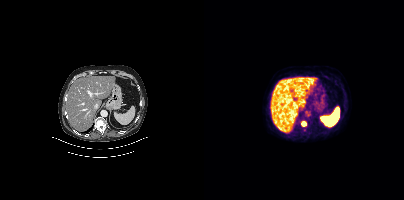
Coordinates are pixels of the whole 404×200 image, on the PET (right) panel. PSMA-avid tumor lesion bounding box (x1, y1, x2, y2): x1=302 y1=121 x2=306 y2=126.